Paired axial CT (left) and PSMA PET (right), [18F]PSMA-1007 tracer. Slice position z = -735 mm. PET matrix 256×256, 2.7 mm in-plane voxel size.
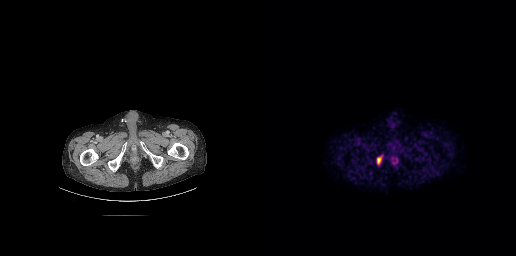
Coordinates are pixels of the whole 516×256 image, on the PET (right) panel. PSMA-avid tumor lesion bounding boxes (x0, y0)-(x1, y1): (389, 151)-(398, 165) / (376, 157)-(381, 165).